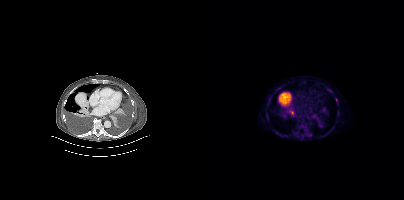
modality: PSMA PET/CT | tracer: [18F]PSMA-1007 | view: axial
Coordinates are pixels of the whole 404×200 image, on the PET (right) panel. PSMA-avid tumor lesion bounding boxes (x0,y0,x1,y1): [313,114,319,121] [300,123,305,128] [290,110,294,116] [307,133,311,137]. Small PSMA-avid foci (2 to 4 PET voxels across) near (center x, center y): (329, 91) (336, 100).